Two-panel axial: CT | PSMA PET, [68Ga]Ga-PSMA-11 tracer. PET matrix 168×168, 4.1 mm in-plane voxel size. An anonymization step blacked out a rectangle over the head in this scan.
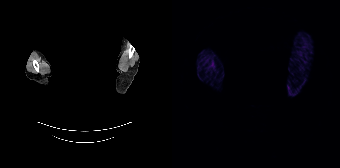
No tumor lesions annotated on this slice.